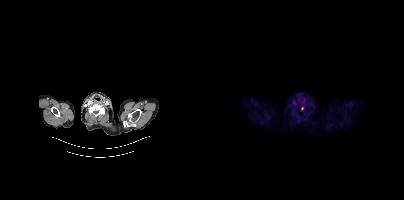
Only PSMA-avid lesion pieces thinner than 2 PET voxels on this slice (not listed).
modality: PSMA PET/CT | tracer: 18F | view: axial | PET matrix: 200×200